Two-panel axial: CT | PSMA PET, [18F]PSMA-1007 tracer. Acquired on Siemens Biograph mCT Flow 20.
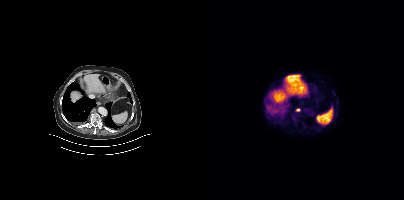
Coordinates are pixels of the whole 404×200 image, on the PET (right) panel. Small PSMA-avid focus (2 to 4 PET voxels across) near (center x, center y): (297, 110).